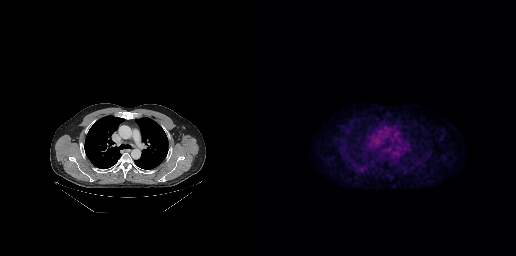
{"modality":"PSMA PET/CT","view":"axial","tracer":"[18F]PSMA-1007","image_size":[516,256],"boxes_on":"pet_panel","coord_format":"x0,y0,x1,y1","psma_avid_lesions":false}